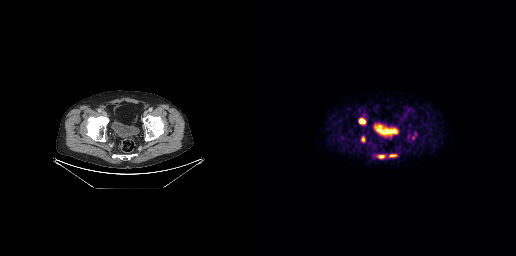
Coordinates are pixels of the whole 516×256 image, on the PET (right) panel. PSMA-avid tumor lesion bounding boxes (x1, y1, x2, y2): x1=359 y1=118 x2=365 y2=124 / x1=378 y1=155 x2=384 y2=158 / x1=389 y1=154 x2=396 y2=156 / x1=412 y1=132 x2=416 y2=139 / x1=362 y1=137 x2=364 y2=141.